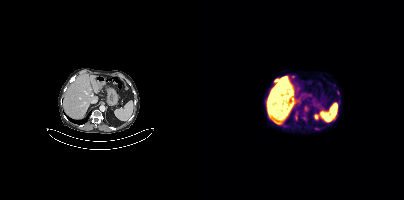
Left: CT. Right: PSMA PET, same axial level, [18F]PSMA-1007 tracer. Acquired on Siemens Biograph mCT Flow 20. PET matrix 200×200, 4.1 mm in-plane voxel size. Coordinates are pixels of the whole 404×200 image, on the PET (right) panel. (showing 3 of 4 foci) PSMA-avid tumor lesion bounding boxes (x0,y0,x1,y1): [295,113,297,119], [274,79,278,82]. Small PSMA-avid focus (2 to 4 PET voxels across) near (center x, center y): (304, 118).